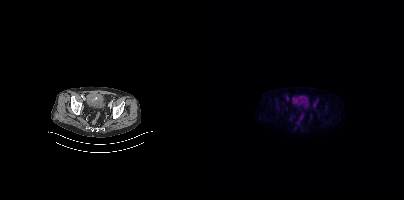
No PSMA-avid tumor lesions on this slice.